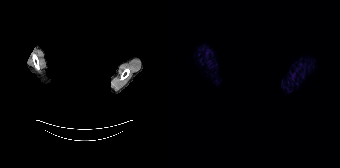
de-identification: head region blanked (face removed) | modality: PSMA PET/CT | tracer: 68Ga-PSMA | view: axial | PET matrix: 168×168
This slice has no annotated PSMA-avid lesion.